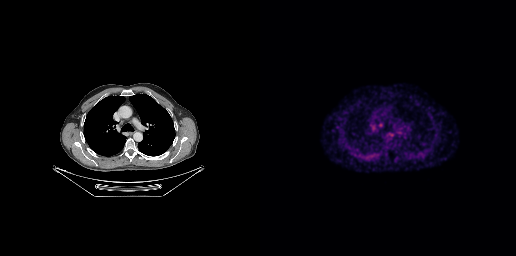
{"modality":"PSMA PET/CT","view":"axial","tracer":"[68Ga]Ga-PSMA-11","image_size":[516,256],"boxes_on":"pet_panel","coord_format":"x0,y0,x1,y1","lesion_bboxes":[[378,123,383,128]],"small_foci_centers":[[374,127]]}